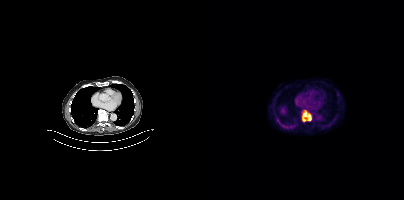
Coordinates are pixels of the whole 404×200 image, on the PET (right) panel. PSMA-avid tumor lesion bounding boxes:
| # | x0 | y0 | x1 | y1 |
|---|---|---|---|---|
| 1 | 302 | 110 | 311 | 121 |
Left: CT. Right: PSMA PET, same axial level, 18F tracer. Slice position z = -555 mm. PET matrix 200×200, 4.1 mm in-plane voxel size.